- Paired axial CT (left) and PSMA PET (right), 18F-PSMA tracer
- slice position z = -662 mm
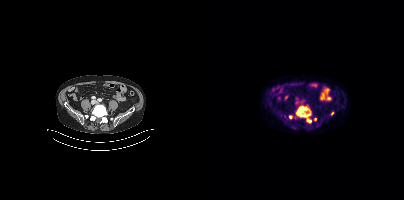
Findings: Coordinates are pixels of the whole 404×200 image, on the PET (right) panel. PSMA-avid tumor lesion bounding box (x0, y0)-(x1, y1): (297, 106)-(310, 117). Small PSMA-avid foci (2 to 4 PET voxels across) near (center x, center y): (290, 117); (307, 119); (332, 113); (315, 120); (310, 121).